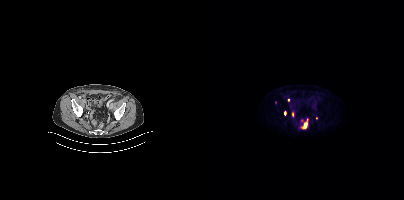
modality: PSMA PET/CT | tracer: 18F | view: axial | PET matrix: 200×200
Coordinates are pixels of the whole 404×200 image, on the PET (right) panel. (showing 4 of 7 foci) PSMA-avid tumor lesion bounding boxes (x0,y0,x1,y1): [301,118,308,129] [284,111,286,115] [292,112,293,116]. Small PSMA-avid focus (2 to 4 PET voxels across) near (center x, center y): (288, 100).